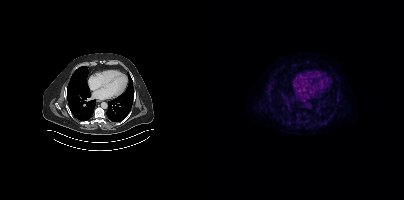
Left: CT. Right: PSMA PET, same axial level, 18F tracer. PET matrix 200×200, 4.1 mm in-plane voxel size. This slice has no annotated PSMA-avid lesion.